modality: PSMA PET/CT | tracer: [68Ga]Ga-PSMA-11 | view: axial | PET matrix: 168×168 | redaction: privacy mask over head
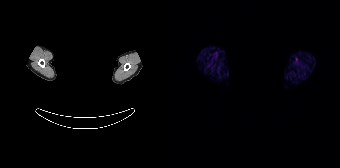
No PSMA-avid tumor lesions on this slice.